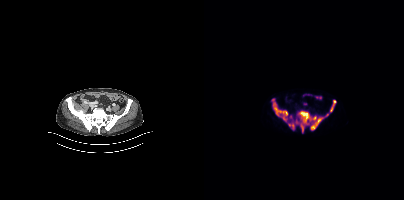
Technique: Two-panel axial: CT | PSMA PET, 18F-PSMA tracer. acquired on Siemens Biograph mCT Flow 20. slice 107 of 387. PET matrix 200×200, 4.1 mm in-plane voxel size.
Findings: Coordinates are pixels of the whole 404×200 image, on the PET (right) panel. PSMA-avid tumor lesion bounding boxes (x0, y0)-(x1, y1): (288, 110)-(323, 132) | (272, 99)-(288, 121) | (330, 100)-(335, 112). Small PSMA-avid foci (2 to 4 PET voxels across) near (center x, center y): (326, 115) | (290, 117).